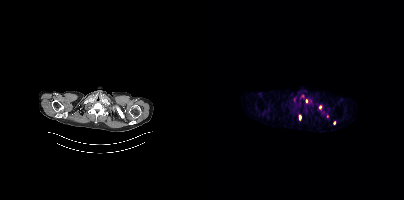
- Two-panel axial: CT | PSMA PET, [68Ga]Ga-PSMA-11 tracer
- PET matrix 200×200, 4.1 mm in-plane voxel size
Findings: Coordinates are pixels of the whole 404×200 image, on the PET (right) panel. Small PSMA-avid foci (2 to 4 PET voxels across) near (center x, center y): (320, 107) | (306, 101) | (334, 123) | (299, 117).